Technique: Left: CT. Right: PSMA PET, same axial level, [18F]PSMA-1007 tracer. acquired on Siemens Biograph 64-4R TruePoint. PET matrix 168×168, 4.1 mm in-plane voxel size.
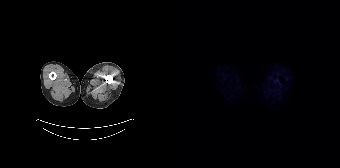
Findings: Negative for PSMA-avid disease on this slice.